modality: PSMA PET/CT | tracer: 18F | view: axial
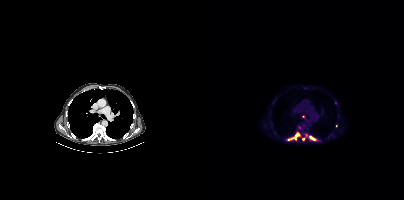
Coordinates are pixels of the whole 404×200 image, on the PET (right) panel. (showing 6 of 8 foci) PSMA-avid tumor lesion bounding boxes (x0, y0)-(x1, y1): (288, 132)-(300, 140) | (310, 136)-(315, 140). Small PSMA-avid foci (2 to 4 PET voxels across) near (center x, center y): (303, 139) | (335, 102) | (306, 135) | (303, 116).